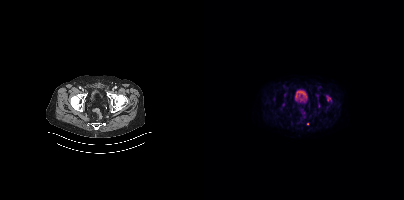
Findings: Coordinates are pixels of the whole 404×200 image, on the PET (right) panel. Small PSMA-avid focus (2 to 4 PET voxels across) near (center x, center y): (307, 123).
Technique: Left: CT. Right: PSMA PET, same axial level, 18F-PSMA tracer. acquired on Siemens Biograph mCT Flow 20. slice 86 of 429. PET matrix 200×200, 4.1 mm in-plane voxel size.